Two-panel axial: CT | PSMA PET, 18F tracer. Slice 330 of 413.
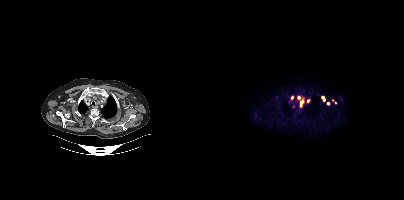
Coordinates are pixels of the whole 404×200 image, on the PET (right) panel. PSMA-avid tumor lesion bounding boxes (x0, y0)-(x1, y1): (297, 96)-(304, 107); (321, 96)-(325, 101). Small PSMA-avid foci (2 to 4 PET voxels across) near (center x, center y): (292, 97); (308, 100); (328, 103); (289, 101); (332, 100); (335, 102).